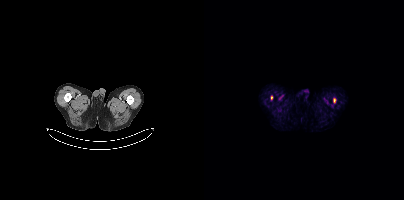
Findings: Coordinates are pixels of the whole 404×200 image, on the PET (right) panel. PSMA-avid tumor lesion bounding box (x0,y0,x1,y1): [333,98,335,102]. Small PSMA-avid focus (2 to 4 PET voxels across) near (center x, center y): (271, 97).
- Two-panel axial: CT | PSMA PET, 18F-PSMA tracer
- slice 12 of 373